modality: PSMA PET/CT | tracer: 18F-PSMA | view: axial | PET matrix: 200×200
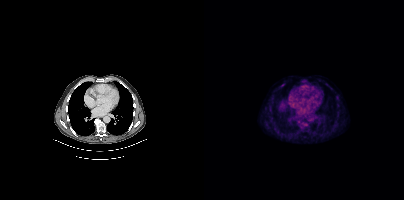
Coordinates are pixels of the whole 404×200 image, on the PET (right) panel. Small PSMA-avid focus (2 to 4 PET voxels across) near (center x, center y): (282, 84).